Paired axial CT (left) and PSMA PET (right), 18F tracer. Acquired on Siemens Biograph mCT Flow 20. Slice position z = 390 mm.
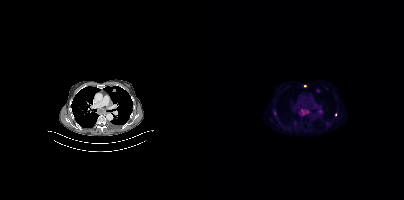
Coordinates are pixels of the whole 404×200 image, on the PET (right) panel. PSMA-avid tumor lesion bounding boxes (partial; 2 more foci not listed):
| # | x0 | y0 | x1 | y1 |
|---|---|---|---|---|
| 1 | 299 | 109 | 309 | 115 |
Small PSMA-avid foci (2 to 4 PET voxels across) near (center x, center y): (315, 105); (335, 114); (304, 85); (317, 90); (320, 111).